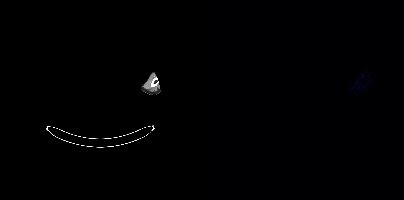
redaction: rectangular block over head set to black | modality: PSMA PET/CT | tracer: [18F]PSMA-1007 | view: axial
No tumor lesions annotated on this slice.